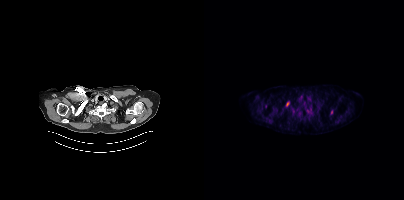
Coordinates are pixels of the whole 404×200 image, on the PET (right) panel. Small PSMA-avid foci (2 to 4 PET voxels across) near (center x, center y): (287, 103); (331, 111).